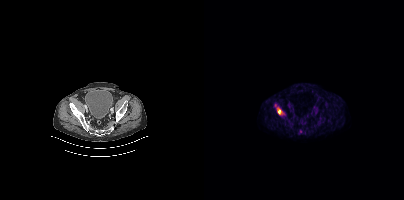
Paired axial CT (left) and PSMA PET (right), 18F-PSMA tracer. PET matrix 200×200, 4.1 mm in-plane voxel size. Coordinates are pixels of the whole 404×200 image, on the PET (right) panel. PSMA-avid tumor lesion bounding box (x0, y0)-(x1, y1): (277, 108)-(281, 114).